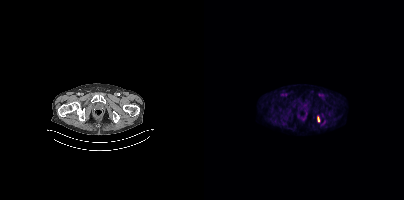
modality: PSMA PET/CT | tracer: [18F]PSMA-1007 | view: axial
Coordinates are pixels of the whole 404×200 image, on the PET (right) panel. PSMA-avid tumor lesion bounding box (x0,y0,x1,y1): [318,117,319,121].